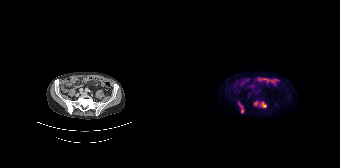
Coordinates are pixels of the whole 340×168 image, on the PET (right) panel. PSMA-avid tumor lesion bounding boxes:
| # | x0 | y0 | x1 | y1 |
|---|---|---|---|---|
| 1 | 238 | 102 | 243 | 111 |
| 2 | 261 | 102 | 266 | 107 |
Small PSMA-avid focus (2 to 4 PET voxels across) near (center x, center y): (255, 103).
Left: CT. Right: PSMA PET, same axial level, 18F-PSMA tracer. Acquired on Siemens Biograph 64-4R TruePoint. Slice 41 of 165.